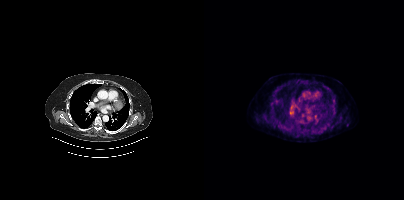
Left: CT. Right: PSMA PET, same axial level, [18F]PSMA-1007 tracer. PET matrix 200×200, 4.1 mm in-plane voxel size. No tumor lesions annotated on this slice.